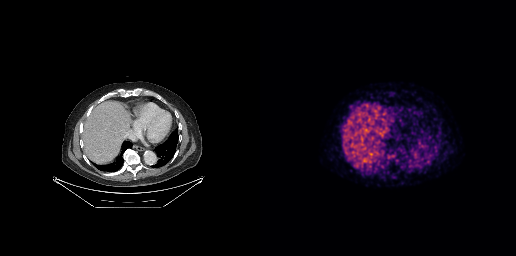
This slice has no annotated PSMA-avid lesion. Two-panel axial: CT | PSMA PET, 68Ga-PSMA tracer. Slice position z = -507 mm.